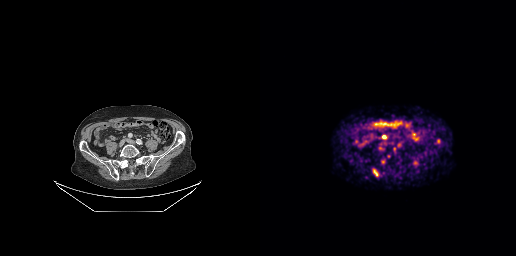
Paired axial CT (left) and PSMA PET (right), 68Ga tracer. Acquired on GE Discovery 690. PET matrix 256×256, 2.7 mm in-plane voxel size. Coordinates are pixels of the whole 516×256 image, on the PET (right) panel. (showing 4 of 7 foci) PSMA-avid tumor lesion bounding boxes (x1, y1, x2, y2): x1=382 y1=135 x2=386 y2=138 / x1=437 y1=139 x2=440 y2=143. Small PSMA-avid foci (2 to 4 PET voxels across) near (center x, center y): (383, 161) / (375, 172).